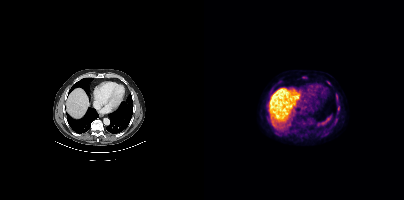
{"image_size":[404,200],"boxes_on":"pet_panel","coord_format":"x0,y0,x1,y1","lesion_bboxes":[],"small_foci_centers":[[304,77],[328,82],[337,98],[338,107]],"modality":"PSMA PET/CT","view":"axial","tracer":"18F"}